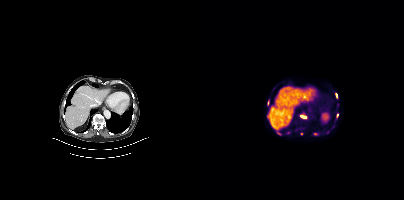
modality: PSMA PET/CT | tracer: 68Ga-PSMA | view: axial | PET matrix: 200×200
Coordinates are pixels of the whole 404×200 image, on the PET (right) panel. (showing 9 of 12 foci) PSMA-avid tumor lesion bounding boxes (x0,y0,x1,y1): [300,115,306,118] [305,86,311,88] [336,93,337,97]. Small PSMA-avid foci (2 to 4 PET voxels across) near (center x, center y): (315, 133) (337, 115) (327, 132) (279, 133) (301, 133) (288, 132).